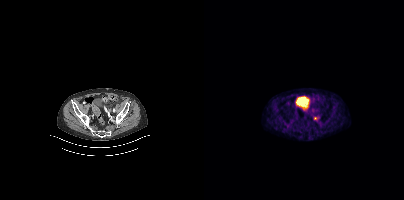
Coordinates are pixels of the whole 404×200 image, on the PET (right) panel. Small PSMA-avid focus (2 to 4 PET voxels across) near (center x, center y): (315, 118).